Technique: Left: CT. Right: PSMA PET, same axial level, [18F]PSMA-1007 tracer. PET matrix 200×200, 4.1 mm in-plane voxel size.
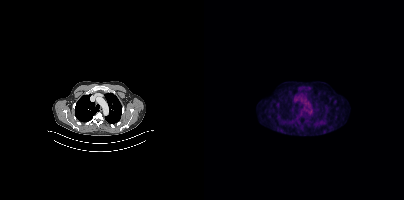
Findings: This slice has no annotated PSMA-avid lesion.